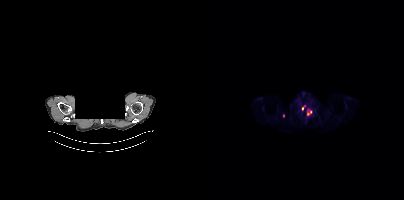
Coordinates are pixels of the whole 404×200 image, on the PET (right) panel. PSMA-avid tumor lesion bounding boxes:
| # | x0 | y0 | x1 | y1 |
|---|---|---|---|---|
| 1 | 306 | 108 | 311 | 115 |
Small PSMA-avid foci (2 to 4 PET voxels across) near (center x, center y): (303, 107); (283, 115).
The face region was removed for patient privacy by blanking a rectangle over the head. Two-panel axial: CT | PSMA PET, [18F]PSMA-1007 tracer. Acquired on Siemens Biograph mCT Flow 20. Slice position z = 528 mm. PET matrix 200×200, 4.1 mm in-plane voxel size.